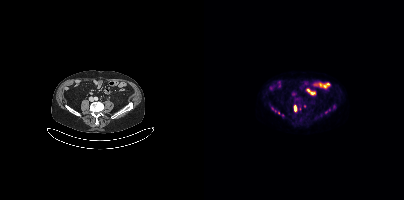
Technique: Two-panel axial: CT | PSMA PET, 18F-PSMA tracer. acquired on Siemens Biograph mCT Flow 20. PET matrix 200×200, 4.1 mm in-plane voxel size.
Findings: Coordinates are pixels of the whole 404×200 image, on the PET (right) panel. (showing 1 of 6 foci) PSMA-avid tumor lesion bounding box (x0, y0)-(x1, y1): (294, 106)-(296, 111).